Two-panel axial: CT | PSMA PET, [18F]PSMA-1007 tracer. Slice position z = -147 mm. PET matrix 200×200, 4.1 mm in-plane voxel size. A rectangle over the head was blacked out to remove identifiable facial features.
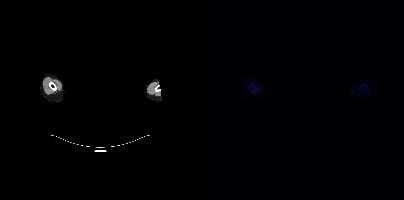
This slice has no annotated PSMA-avid lesion.